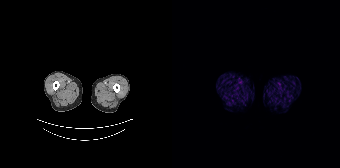
- Two-panel axial: CT | PSMA PET, 68Ga tracer
- acquired on Siemens Biograph 64-4R TruePoint
- slice 29 of 195
- PET matrix 168×168, 4.1 mm in-plane voxel size
Findings: No PSMA-avid tumor lesions on this slice.